- Two-panel axial: CT | PSMA PET, [18F]PSMA-1007 tracer
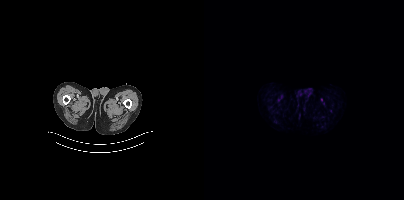
Findings: This slice has no annotated PSMA-avid lesion.